- Two-panel axial: CT | PSMA PET, 18F-PSMA tracer
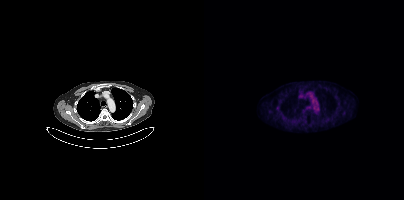
Findings: Coordinates are pixels of the whole 404×200 image, on the PET (right) panel. Small PSMA-avid focus (2 to 4 PET voxels across) near (center x, center y): (277, 107).